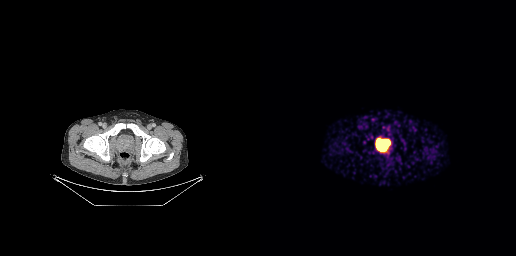
Findings: Coordinates are pixels of the whole 516×256 image, on the PET (right) panel. PSMA-avid tumor lesion bounding box (x1, y1, x2, y2): x1=376 y1=139 x2=389 y2=150.
- Left: CT. Right: PSMA PET, same axial level, 68Ga-PSMA tracer
- PET matrix 256×256, 2.7 mm in-plane voxel size